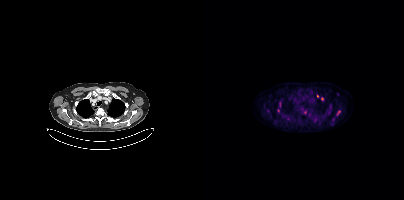
Left: CT. Right: PSMA PET, same axial level, 18F-PSMA tracer. PET matrix 200×200, 4.1 mm in-plane voxel size. Coordinates are pixels of the whole 404×200 image, on the PET (right) panel. (showing 2 of 5 foci) Small PSMA-avid foci (2 to 4 PET voxels across) near (center x, center y): (322, 98) (317, 96).